modality: PSMA PET/CT | tracer: [18F]PSMA-1007 | view: axial
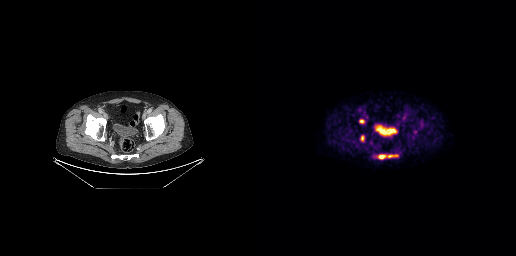
Coordinates are pixels of the whole 516×256 image, on the PET (right) panel. PSMA-avid tumor lesion bounding boxes (x0,y0,x1,y1): [378,154,398,158]; [361,136,363,140]. Small PSMA-avid foci (2 to 4 PET voxels across) near (center x, center y): (361, 121); (415, 131); (375, 156).